Two-panel axial: CT | PSMA PET, [18F]PSMA-1007 tracer. PET matrix 256×256, 2.7 mm in-plane voxel size.
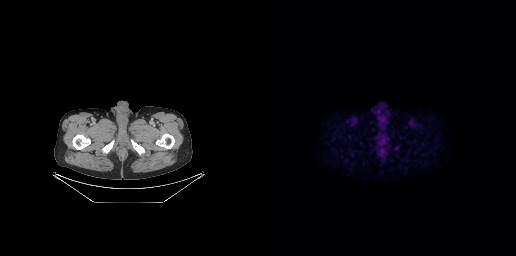
Coordinates are pixels of the whole 516×256 image, on the PET (right) panel. Small PSMA-avid focus (2 to 4 PET voxels across) near (center x, center y): (396, 147).